Paired axial CT (left) and PSMA PET (right), [18F]PSMA-1007 tracer. Acquired on Siemens Biograph mCT Flow 20. PET matrix 200×200, 4.1 mm in-plane voxel size.
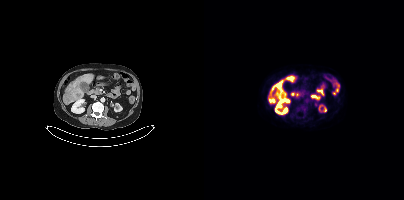
Coordinates are pixels of the whole 404×200 image, on the PET (right) panel. PSMA-avid tumor lesion bounding box (x0, y0)-(x1, y1): (277, 82)-(281, 86).